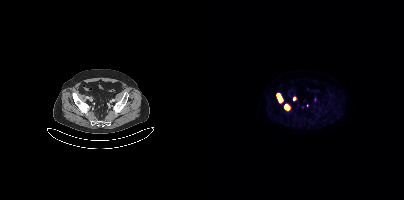
Coordinates are pixels of the whole 404×200 image, on the PET (right) panel. PSMA-avid tumor lesion bounding boxes (x1, y1, x2, y2): x1=277 y1=94 x2=282 y2=102 / x1=284 y1=104 x2=289 y2=109. Small PSMA-avid focus (2 to 4 PET voxels across) near (center x, center y): (294, 98). Left: CT. Right: PSMA PET, same axial level, 18F-PSMA tracer. Acquired on Siemens Biograph mCT Flow 20.